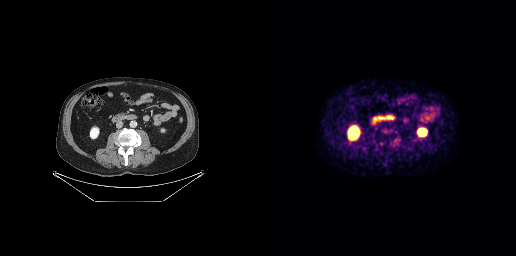
{"modality":"PSMA PET/CT","view":"axial","tracer":"18F-PSMA","image_size":[516,256],"boxes_on":"pet_panel","coord_format":"x0,y0,x1,y1","partial":true,"lesion_bboxes":[[382,128,387,133]],"small_foci_centers":[[395,140]]}